Paired axial CT (left) and PSMA PET (right), 18F tracer. Slice 90 of 448.
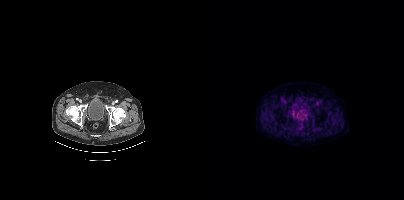
No PSMA-avid tumor lesions on this slice.